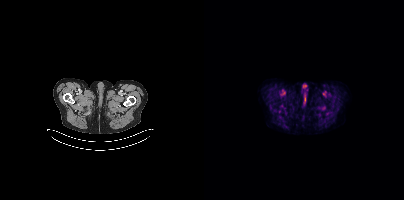
{"image_size":[404,200],"boxes_on":"pet_panel","coord_format":"x0,y0,x1,y1","psma_avid_lesions":false,"modality":"PSMA PET/CT","view":"axial","tracer":"18F-PSMA"}